Left: CT. Right: PSMA PET, same axial level, [68Ga]Ga-PSMA-11 tracer.
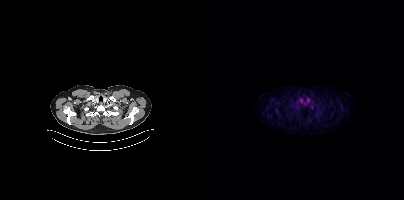
No PSMA-avid tumor lesions on this slice.